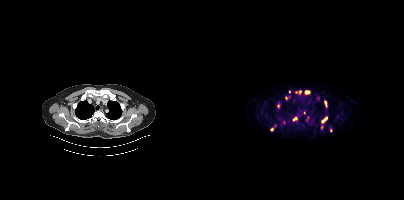
- Two-panel axial: CT | PSMA PET, 18F-PSMA tracer
- acquired on Siemens Biograph mCT Flow 20
Findings: Coordinates are pixels of the whole 404×200 image, on the PET (right) panel. (showing 7 of 12 foci) PSMA-avid tumor lesion bounding boxes (x0, y0)-(x1, y1): (321, 116)-(327, 123) / (324, 100)-(327, 107) / (305, 90)-(309, 93). Small PSMA-avid foci (2 to 4 PET voxels across) near (center x, center y): (294, 118) / (272, 129) / (300, 91) / (321, 127).